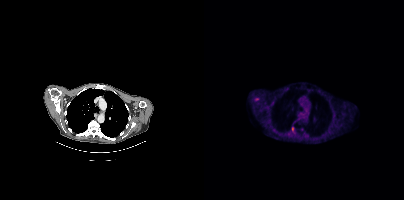
{"image_size":[404,200],"boxes_on":"pet_panel","coord_format":"x0,y0,x1,y1","lesion_bboxes":[[292,127,293,131]],"small_foci_centers":[[256,99],[302,129]],"modality":"PSMA PET/CT","view":"axial","tracer":"18F-PSMA"}